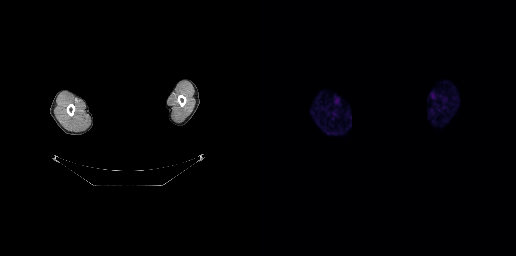
{"modality":"PSMA PET/CT","view":"axial","tracer":"[68Ga]Ga-PSMA-11","image_size":[516,256],"boxes_on":"pet_panel","coord_format":"x0,y0,x1,y1","de-identification":"face masked with black rectangle","psma_avid_lesions":false}